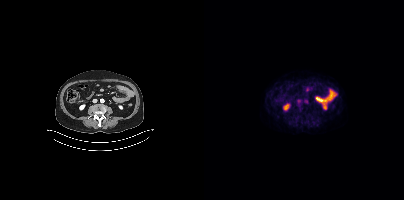
This slice has no annotated PSMA-avid lesion.